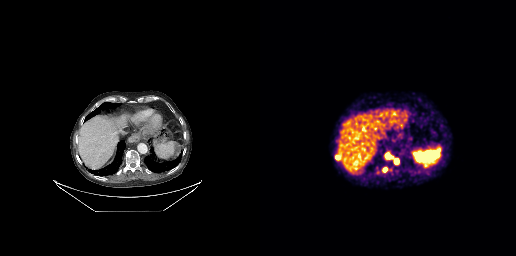
Coordinates are pixels of the whole 516×256 image, on the PET (right) panel. PSMA-avid tumor lesion bounding boxes (x0,y0,x1,y1): [385,151,398,163] [375,167,387,174] [335,154,341,160].
modality: PSMA PET/CT | tracer: 68Ga | view: axial | PET matrix: 256×256